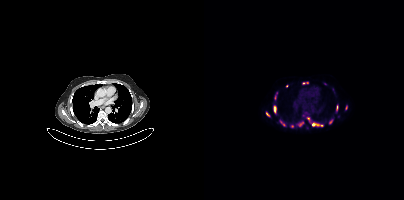
Left: CT. Right: PSMA PET, same axial level, 18F-PSMA tracer. Acquired on Siemens Biograph mCT Flow 20. Slice position z = 330 mm. Coordinates are pixels of the whole 404×200 image, on the PET (right) panel. (showing 12 of 15 foci) PSMA-avid tumor lesion bounding boxes (x1, y1, x2, y2): x1=312 y1=123 x2=323 y2=126 | x1=297 y1=121 x2=304 y2=126 | x1=274 y1=106 x2=276 y2=112 | x1=302 y1=82 x2=308 y2=84 | x1=345 y1=105 x2=347 y2=109 | x1=336 y1=105 x2=338 y2=110. Small PSMA-avid foci (2 to 4 PET voxels across) near (center x, center y): (330, 121) | (275, 97) | (308, 118) | (292, 126) | (267, 114) | (280, 121).